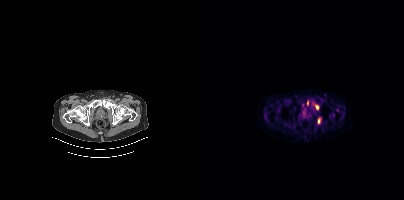
Coordinates are pixels of the whole 404×200 image, on the PET (right) panel. PSMA-avid tumor lesion bounding boxes:
| # | x0 | y0 | x1 | y1 |
|---|---|---|---|---|
| 1 | 307 | 100 | 309 | 105 |
| 2 | 318 | 118 | 320 | 123 |
| 3 | 316 | 105 | 318 | 109 |
Left: CT. Right: PSMA PET, same axial level, 68Ga tracer.